Facial anatomy redacted by setting a rectangular region of the head to black.
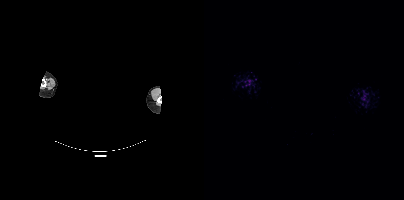
No tumor lesions annotated on this slice.